Two-panel axial: CT | PSMA PET, [18F]PSMA-1007 tracer. Acquired on Siemens Biograph 64-4R TruePoint. Slice position z = -1220 mm.
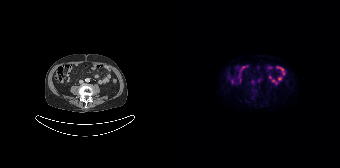
No tumor lesions annotated on this slice.